Technique: Two-panel axial: CT | PSMA PET, 18F tracer. acquired on Siemens Biograph mCT Flow 20. slice position z = -276 mm. PET matrix 200×200, 4.1 mm in-plane voxel size.
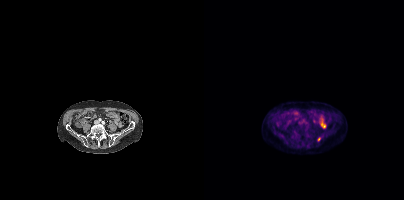
Findings: Coordinates are pixels of the whole 404×200 image, on the PET (right) panel. Small PSMA-avid focus (2 to 4 PET voxels across) near (center x, center y): (319, 139).